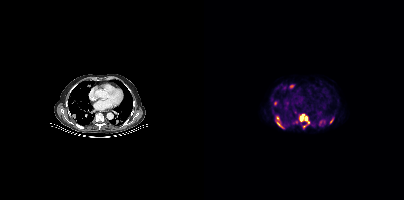
{"image_size":[404,200],"boxes_on":"pet_panel","coord_format":"x0,y0,x1,y1","partial":true,"lesion_bboxes":[[300,114,309,123],[276,116,284,128],[289,84,294,88],[274,101,277,105],[303,124,307,127],[330,119,333,123],[293,121,297,123]],"small_foci_centers":[[320,122],[284,87]],"modality":"PSMA PET/CT","view":"axial","tracer":"18F"}